Technique: Two-panel axial: CT | PSMA PET, [68Ga]Ga-PSMA-11 tracer. PET matrix 168×168, 4.1 mm in-plane voxel size.
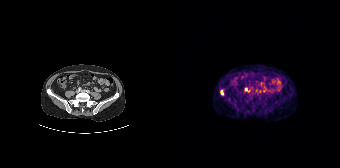
Findings: Coordinates are pixels of the whole 340×168 image, on the PET (right) panel. Small PSMA-avid foci (2 to 4 PET voxels across) near (center x, center y): (245, 89) (221, 92).